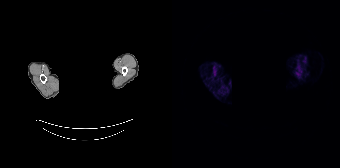
Findings: This slice has no annotated PSMA-avid lesion.
Technique: Paired axial CT (left) and PSMA PET (right), 68Ga-PSMA tracer. acquired on Siemens Biograph 64-4R TruePoint. slice 175 of 195.
Note: A rectangular block over the head has been blanked out for de-identification.